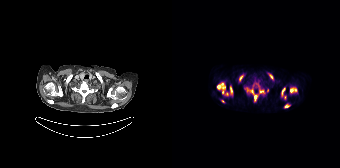
Findings: Coordinates are pixels of the whole 340×168 image, on the PET (right) panel. (showing 10 of 11 foci) PSMA-avid tumor lesion bounding boxes (x0,y0,x1,y1): [245,83,265,101]; [217,82,228,95]; [290,87,297,93]; [281,87,286,99]; [230,86,232,94]; [239,75,243,81]; [284,104,290,108]. Small PSMA-avid foci (2 to 4 PET voxels across) near (center x, center y): (270, 75); (267, 90); (223, 101).
Technique: Two-panel axial: CT | PSMA PET, 18F-PSMA tracer. slice 138 of 165. PET matrix 168×168, 4.1 mm in-plane voxel size.